- Paired axial CT (left) and PSMA PET (right), 18F tracer
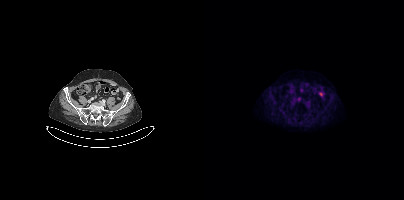
Findings: No PSMA-avid tumor lesions on this slice.